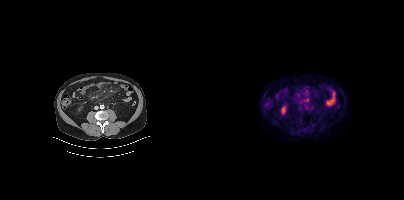
No PSMA-avid tumor lesions on this slice.